modality: PSMA PET/CT | tracer: 18F-PSMA | view: axial | PET matrix: 256×256
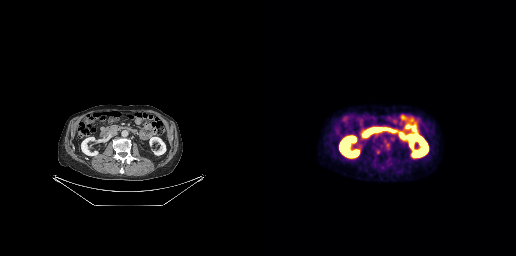
Coordinates are pixels of the whole 516×256 image, on the PET (right) panel. (showing 4 of 5 foci) PSMA-avid tumor lesion bounding boxes (x0,y0,x1,y1): [383,139,390,148], [376,149,380,154]. Small PSMA-avid foci (2 to 4 PET voxels across) near (center x, center y): (393, 140), (392, 133).